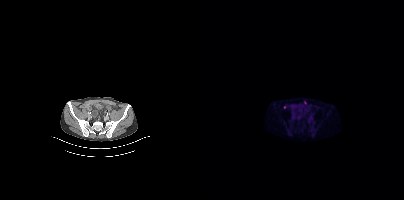
Two-panel axial: CT | PSMA PET, 18F-PSMA tracer. Slice 121 of 435. PET matrix 200×200, 4.1 mm in-plane voxel size. Coordinates are pixels of the whole 404×200 image, on the PET (right) panel. Small PSMA-avid focus (2 to 4 PET voxels across) near (center x, center y): (305, 102).